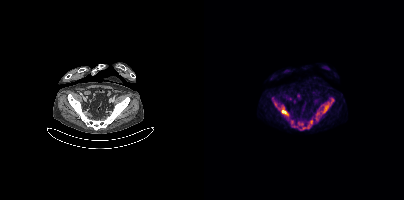
{"modality":"PSMA PET/CT","view":"axial","tracer":"18F","image_size":[404,200],"boxes_on":"pet_panel","coord_format":"x0,y0,x1,y1","partial":true,"lesion_bboxes":[[298,119,313,130],[272,97,278,107],[323,104,328,112],[281,110,287,114],[291,120,293,124],[292,125,297,127]]}